Two-panel axial: CT | PSMA PET, 18F tracer. Slice 37 of 413. PET matrix 200×200, 4.1 mm in-plane voxel size.
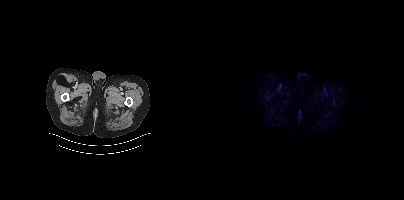
This slice has no annotated PSMA-avid lesion.